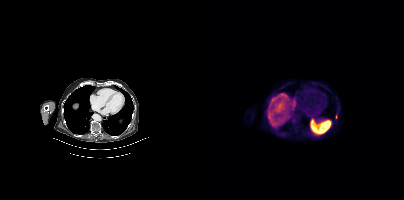
Findings: Coordinates are pixels of the whole 404×200 image, on the PET (right) panel. Small PSMA-avid focus (2 to 4 PET voxels across) near (center x, center y): (336, 116).
- Left: CT. Right: PSMA PET, same axial level, 18F tracer
- acquired on Siemens Biograph mCT Flow 20
- slice position z = 94 mm
- PET matrix 200×200, 4.1 mm in-plane voxel size